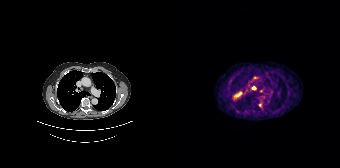
Left: CT. Right: PSMA PET, same axial level, [68Ga]Ga-PSMA-11 tracer. PET matrix 168×168, 4.1 mm in-plane voxel size. Coordinates are pixels of the whole 340×168 image, on the PET (right) panel. Small PSMA-avid foci (2 to 4 PET voxels across) near (center x, center y): (253, 87) / (261, 91) / (259, 105).